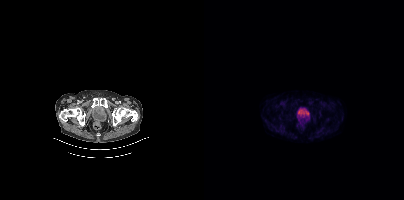
Findings: No PSMA-avid tumor lesions on this slice.
- Left: CT. Right: PSMA PET, same axial level, [18F]PSMA-1007 tracer
- PET matrix 200×200, 4.1 mm in-plane voxel size